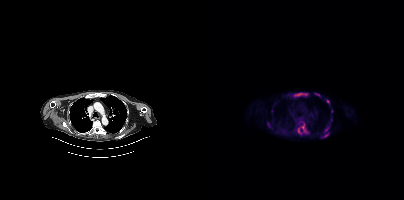
{"modality":"PSMA PET/CT","view":"axial","tracer":"18F-PSMA","image_size":[404,200],"boxes_on":"pet_panel","coord_format":"x0,y0,x1,y1","partial":true,"lesion_bboxes":[[321,127,329,137],[296,92,307,96],[301,123,307,132],[315,93,320,96],[298,128,301,133]],"small_foci_centers":[[327,101],[291,95],[331,111],[310,114]]}